Technique: Paired axial CT (left) and PSMA PET (right), [18F]PSMA-1007 tracer. acquired on Siemens Biograph mCT Flow 20. slice 56 of 417. PET matrix 200×200, 4.1 mm in-plane voxel size.
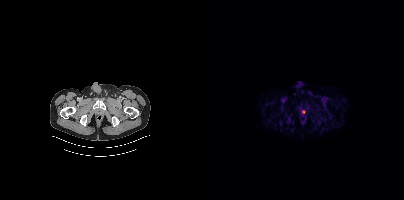
Findings: Coordinates are pixels of the whole 404×200 image, on the PET (right) panel. Small PSMA-avid focus (2 to 4 PET voxels across) near (center x, center y): (303, 111).